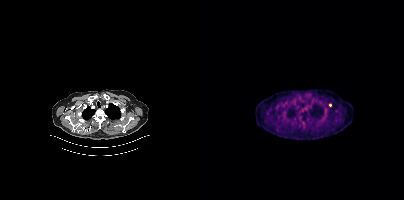
{"modality":"PSMA PET/CT","view":"axial","tracer":"18F-PSMA","image_size":[404,200],"boxes_on":"pet_panel","coord_format":"x0,y0,x1,y1","lesion_bboxes":[],"small_foci_centers":[[330,104]]}